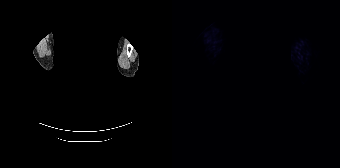
modality: PSMA PET/CT | tracer: 18F-PSMA | view: axial | redaction: head region blacked out before release
Negative for PSMA-avid disease on this slice.